Left: CT. Right: PSMA PET, same axial level, 18F-PSMA tracer. Slice 352 of 442.
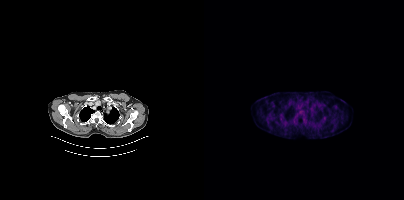
No PSMA-avid tumor lesions on this slice.